- Paired axial CT (left) and PSMA PET (right), 18F-PSMA tracer
- acquired on Siemens Biograph mCT Flow 20
- PET matrix 200×200, 4.1 mm in-plane voxel size
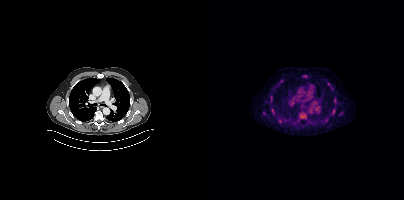
Findings: Coordinates are pixels of the whole 404×200 image, on the PET (right) panel. Small PSMA-avid foci (2 to 4 PET voxels across) near (center x, center y): (328, 83) | (335, 100) | (271, 97) | (333, 110) | (272, 110).